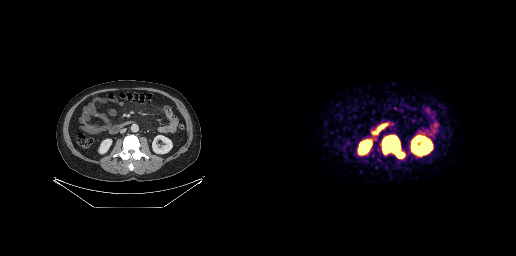
Technique: Left: CT. Right: PSMA PET, same axial level, 68Ga-PSMA tracer. slice position z = -664 mm.
Findings: Coordinates are pixels of the whole 516×256 image, on the PET (right) panel. PSMA-avid tumor lesion bounding box (x0, y0)-(x1, y1): (382, 136)-(404, 158).